modality: PSMA PET/CT | tracer: 18F-PSMA | view: axial
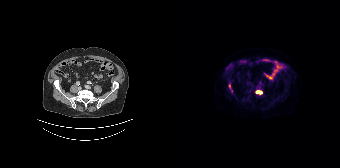
Coordinates are pixels of the whole 340×168 image, on the PET (right) panel. (showing 2 of 3 foci) PSMA-avid tumor lesion bounding boxes (x0,y0,x1,y1): [256,91,262,93] [229,84,230,88].